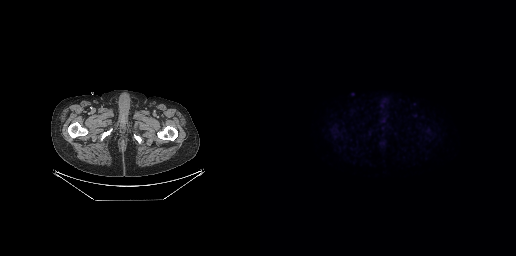
Two-panel axial: CT | PSMA PET, 18F-PSMA tracer. Acquired on GE Discovery 690. Slice 58 of 299. PET matrix 256×256, 2.7 mm in-plane voxel size. No PSMA-avid tumor lesions on this slice.